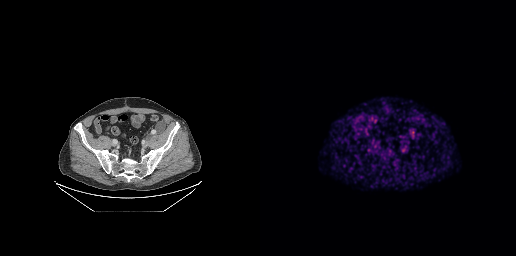
Negative for PSMA-avid disease on this slice.